modality: PSMA PET/CT | tracer: [18F]PSMA-1007 | view: axial | PET matrix: 200×200
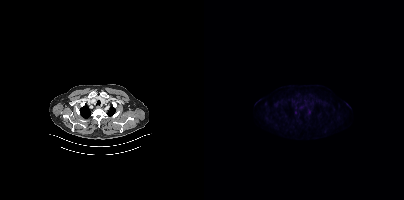
Negative for PSMA-avid disease on this slice.